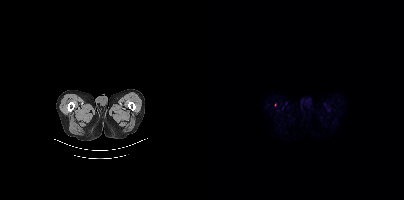
Coordinates are pixels of the whole 404×200 image, on the PET (right) panel. Small PSMA-avid focus (2 to 4 PET voxels across) near (center x, center y): (275, 104).